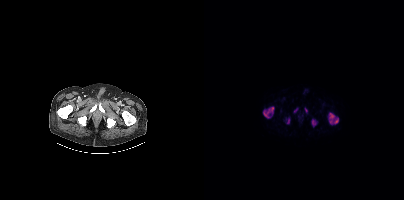
modality: PSMA PET/CT | tracer: 18F-PSMA | view: axial
Coordinates are pixels of the whole 404×200 image, on the PET (right) panel. PSMA-avid tumor lesion bounding boxes (x0, y0)-(x1, y1): (328, 112)-(338, 124) | (263, 106)-(274, 118) | (311, 119)-(316, 126) | (287, 119)-(289, 123). Small PSMA-avid foci (2 to 4 PET voxels across) near (center x, center y): (306, 110) | (295, 110).